modality: PSMA PET/CT | tracer: 68Ga | view: axial
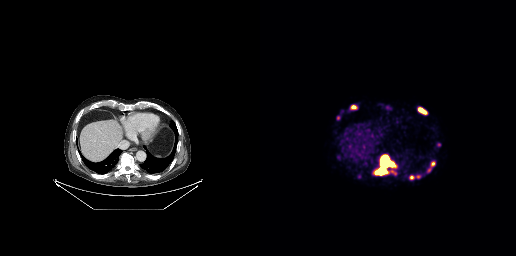
Coordinates are pixels of the whole 516×256 image, on the PET (right) panel. (showing 7 of 8 foci) PSMA-avid tumor lesion bounding boxes (x0, y0)-(x1, y1): (377, 156)-(393, 174); (418, 107)-(426, 114); (409, 175)-(414, 179); (391, 170)-(396, 175); (352, 105)-(356, 108). Small PSMA-avid foci (2 to 4 PET voxels across) near (center x, center y): (433, 163); (438, 144).